Technique: Two-panel axial: CT | PSMA PET, 18F-PSMA tracer. slice position z = -1318 mm. PET matrix 200×200, 4.1 mm in-plane voxel size.
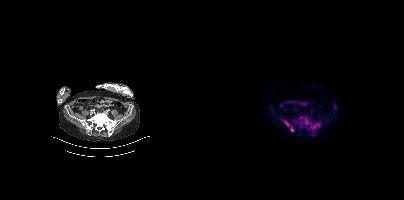
Findings: Coordinates are pixels of the whole 404×200 image, on the PET (right) panel. (showing 5 of 6 foci) PSMA-avid tumor lesion bounding boxes (x0, y0)-(x1, y1): (308, 122)-(320, 131); (284, 121)-(293, 131); (298, 115)-(303, 119); (304, 119)-(309, 123). Small PSMA-avid focus (2 to 4 PET voxels across) near (center x, center y): (300, 124).